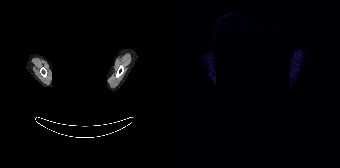
This slice has no annotated PSMA-avid lesion. Two-panel axial: CT | PSMA PET, 68Ga tracer. Slice 183 of 195. Face de-identified by blanking a block of the head.